- Left: CT. Right: PSMA PET, same axial level, [18F]PSMA-1007 tracer
- acquired on Siemens Biograph mCT Flow 20
- slice position z = -1051 mm
- PET matrix 200×200, 4.1 mm in-plane voxel size
- privacy masking over the head, with the pixels inside a rectangle set to black
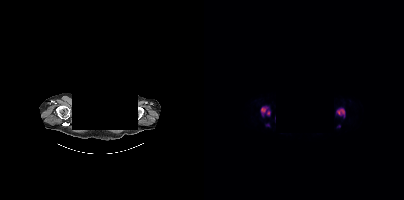
Findings: Coordinates are pixels of the whole 404×200 image, on the PET (right) panel. PSMA-avid tumor lesion bounding boxes (x1, y1, x2, y2): x1=260 y1=105 x2=270 y2=117 / x1=336 y1=108 x2=345 y2=117. Small PSMA-avid foci (2 to 4 PET voxels across) near (center x, center y): (267, 124) / (339, 126).